- a rectangle over the head was blacked out to remove identifiable facial features
- Paired axial CT (left) and PSMA PET (right), 18F-PSMA tracer
- acquired on Siemens Biograph mCT Flow 20
- PET matrix 200×200, 4.1 mm in-plane voxel size
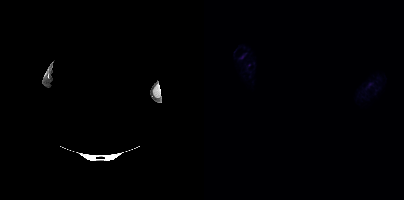
Findings: No tumor lesions annotated on this slice.